modality: PSMA PET/CT | tracer: [68Ga]Ga-PSMA-11 | view: axial | PET matrix: 168×168
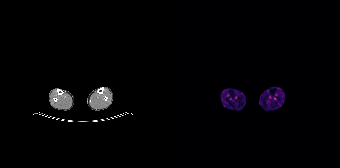
This slice has no annotated PSMA-avid lesion.